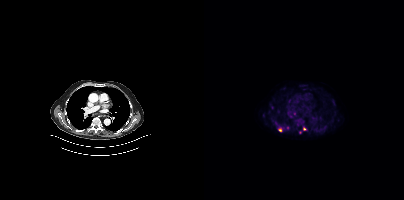
{"modality":"PSMA PET/CT","view":"axial","tracer":"18F","image_size":[404,200],"boxes_on":"pet_panel","coord_format":"x0,y0,x1,y1","partial":true,"lesion_bboxes":[],"small_foci_centers":[[280,130],[304,129],[287,127]]}